A rectangle over the head was blacked out to remove identifiable facial features.
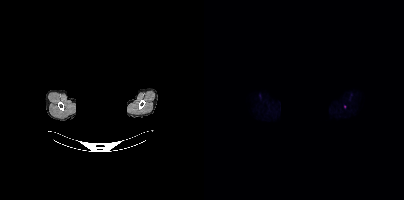
Coordinates are pixels of the whole 404×200 image, on the PET (right) panel. Small PSMA-avid focus (2 to 4 PET voxels across) near (center x, center y): (344, 106).